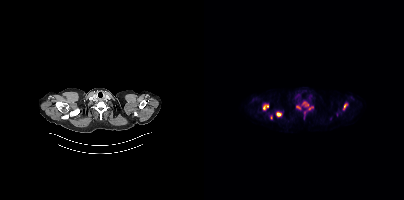
Coordinates are pixels of the whole 404×200 image, on the PET (right) panel. (showing 5 of 6 foci) PSMA-avid tumor lesion bounding boxes (x1, y1, x2, y2): x1=263 y1=104 x2=268 y2=109 | x1=276 y1=112 x2=281 y2=116 | x1=343 y1=104 x2=346 y2=109. Small PSMA-avid foci (2 to 4 PET voxels across) near (center x, center y): (297, 107) | (310, 108).